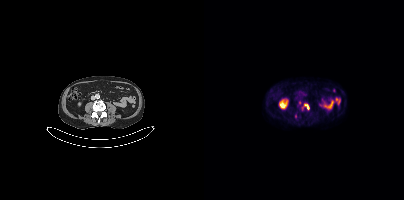
{"modality":"PSMA PET/CT","view":"axial","tracer":"18F-PSMA","image_size":[404,200],"boxes_on":"pet_panel","coord_format":"x0,y0,x1,y1","partial":true,"lesion_bboxes":[[304,103,309,109]]}